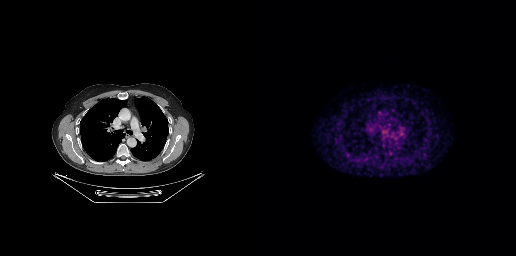
Left: CT. Right: PSMA PET, same axial level, 68Ga tracer. Slice position z = -474 mm. PET matrix 256×256, 2.7 mm in-plane voxel size. Coordinates are pixels of the whole 516×256 image, on the PET (right) panel. Small PSMA-avid focus (2 to 4 PET voxels across) near (center x, center y): (384, 131).